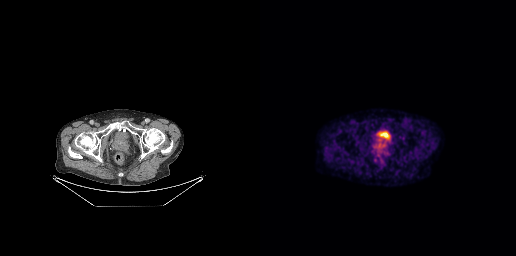
Negative for PSMA-avid disease on this slice.